modality: PSMA PET/CT | tracer: 18F-PSMA | view: axial | PET matrix: 200×200
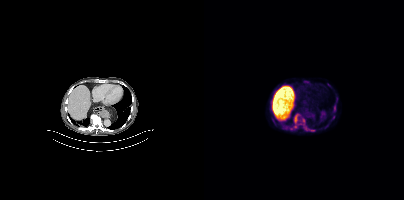
Coordinates are pixels of the whole 404×200 image, on the PET (right) panel. (showing 6 of 7 foci) PSMA-avid tumor lesion bounding boxes (x0, y0)-(x1, y1): (304, 126)-(314, 131) | (294, 114)-(298, 123) | (333, 105)-(336, 110). Small PSMA-avid foci (2 to 4 PET voxels across) near (center x, center y): (333, 117) | (303, 120) | (295, 126).